Technique: Paired axial CT (left) and PSMA PET (right), 18F-PSMA tracer. slice position z = -196 mm.
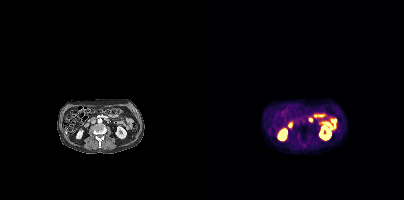
Findings: Negative for PSMA-avid disease on this slice.